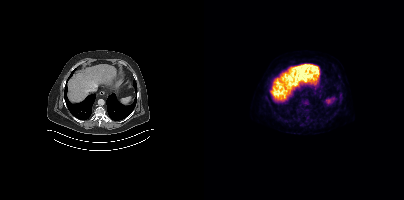
Paired axial CT (left) and PSMA PET (right), 18F tracer. PET matrix 200×200, 4.1 mm in-plane voxel size.
Coordinates are pixels of the whole 404×200 image, on the PET (right) panel. PSMA-avid tumor lesion bounding boxes:
| # | x0 | y0 | x1 | y1 |
|---|---|---|---|---|
| 1 | 338 | 94 | 343 | 100 |